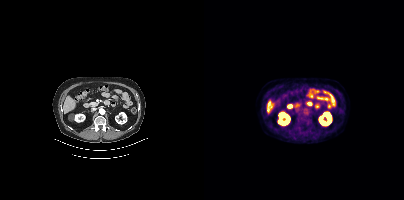
modality: PSMA PET/CT | tracer: 18F-PSMA | view: axial
Negative for PSMA-avid disease on this slice.